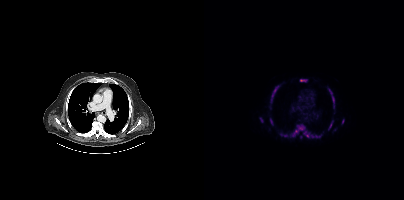
Technique: Two-panel axial: CT | PSMA PET, [18F]PSMA-1007 tracer. acquired on Siemens Biograph mCT Flow 20. slice 296 of 423.
Findings: Coordinates are pixels of the whole 404×200 image, on the PET (right) panel. (showing 10 of 11 foci) PSMA-avid tumor lesion bounding boxes (x0,y0,x1,y1): [290,124,308,137], [328,88,334,108], [270,89,275,102], [300,79,306,81], [280,133,288,136], [328,121,333,129], [314,135,321,137], [342,119,344,123]. Small PSMA-avid foci (2 to 4 PET voxels across) near (center x, center y): (261, 119), (301, 137).